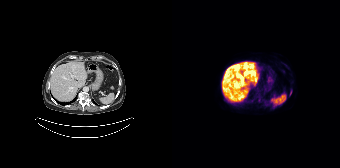
Coordinates are pixels of the whole 340×168 image, on the PET (right) panel. (showing 2 of 3 foci) Small PSMA-avid foci (2 to 4 PET voxels across) near (center x, center y): (238, 76), (245, 66).
modality: PSMA PET/CT | tracer: 18F-PSMA | view: axial | PET matrix: 168×168